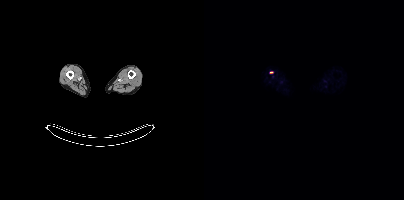
{"image_size":[404,200],"boxes_on":"pet_panel","coord_format":"x0,y0,x1,y1","lesion_bboxes":[],"small_foci_centers":[[271,72]],"modality":"PSMA PET/CT","view":"axial","tracer":"18F"}